Left: CT. Right: PSMA PET, same axial level, 18F-PSMA tracer. Acquired on Siemens Biograph mCT Flow 20. Slice position z = -1275 mm.
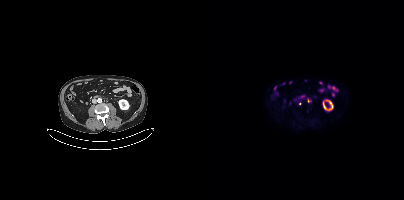
Coordinates are pixels of the whole 404×200 image, on the PET (right) panel. PSMA-avid tumor lesion bounding boxes:
| # | x0 | y0 | x1 | y1 |
|---|---|---|---|---|
| 1 | 307 | 99 | 311 | 102 |
Small PSMA-avid focus (2 to 4 PET voxels across) near (center x, center y): (300, 103).